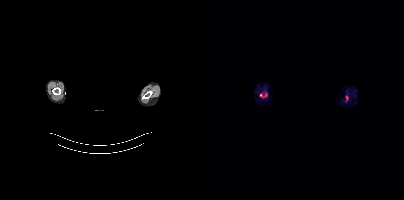
Negative for PSMA-avid disease on this slice. Two-panel axial: CT | PSMA PET, 18F-PSMA tracer. Slice position z = -918 mm. Facial anatomy redacted by setting a rectangular region of the head to black.